The head region is masked for de-identification. Two-panel axial: CT | PSMA PET, [18F]PSMA-1007 tracer. Acquired on Siemens Biograph mCT Flow 20.
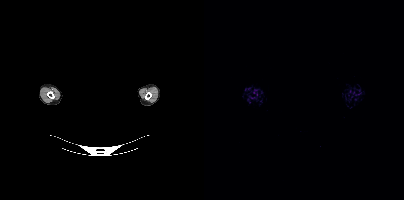
This slice has no annotated PSMA-avid lesion.